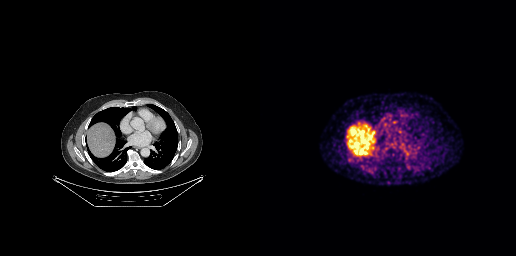
Paired axial CT (left) and PSMA PET (right), [68Ga]Ga-PSMA-11 tracer. Acquired on GE Discovery 690. Slice position z = -491 mm. No tumor lesions annotated on this slice.